Technique: Paired axial CT (left) and PSMA PET (right), [18F]PSMA-1007 tracer. acquired on Siemens Biograph mCT Flow 20.
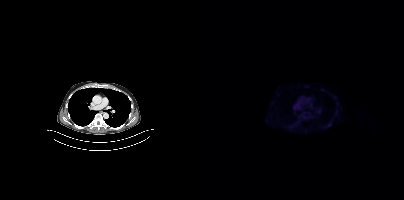
Findings: No tumor lesions annotated on this slice.